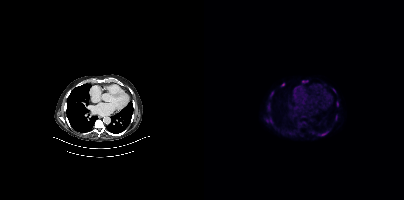
{"modality":"PSMA PET/CT","view":"axial","tracer":"[18F]PSMA-1007","image_size":[404,200],"boxes_on":"pet_panel","coord_format":"x0,y0,x1,y1","partial":true,"lesion_bboxes":[[318,131,328,135],[267,103,270,110],[266,118,272,123],[302,80,308,82],[270,92,273,97],[337,101,338,105],[336,115,337,120]],"small_foci_centers":[[283,84],[334,90]]}